Two-panel axial: CT | PSMA PET, 68Ga-PSMA tracer.
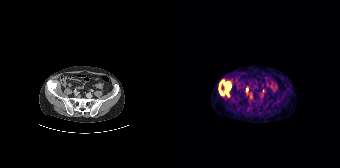
Coordinates are pixels of the whole 340×168 image, on the PET (right) panel. PSMA-avid tumor lesion bounding box (x0,y0,x1,y1): [219,80,231,96]. Small PSMA-avid focus (2 to 4 PET voxels across) near (center x, center y): (246, 89).